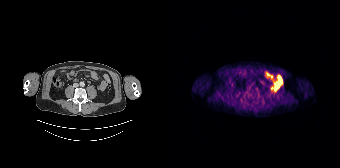
No PSMA-avid tumor lesions on this slice.
modality: PSMA PET/CT | tracer: 68Ga | view: axial | PET matrix: 168×168